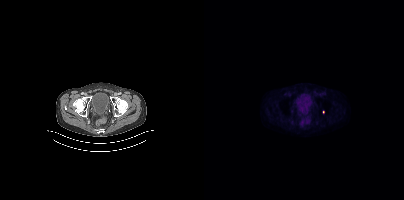
Findings: Coordinates are pixels of the whole 404×200 image, on the PET (right) panel. Small PSMA-avid focus (2 to 4 PET voxels across) near (center x, center y): (323, 111).
- Paired axial CT (left) and PSMA PET (right), 18F-PSMA tracer